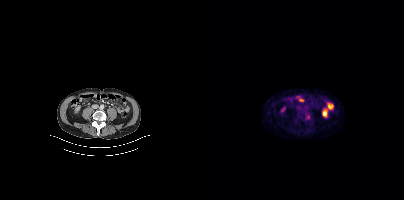
{"image_size":[404,200],"boxes_on":"pet_panel","coord_format":"x0,y0,x1,y1","lesion_bboxes":[],"small_foci_centers":[[308,116]],"modality":"PSMA PET/CT","view":"axial","tracer":"18F"}